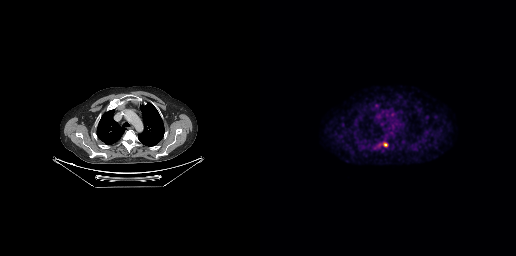
- Two-panel axial: CT | PSMA PET, 18F-PSMA tracer
- PET matrix 256×256, 2.7 mm in-plane voxel size
Findings: Coordinates are pixels of the whole 516×256 image, on the PET (right) panel. PSMA-avid tumor lesion bounding box (x1, y1, x2, y2): x1=383 y1=142 x2=387 y2=146.